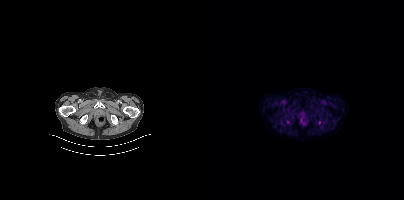
Technique: Two-panel axial: CT | PSMA PET, [18F]PSMA-1007 tracer. slice 49 of 405.
Findings: Coordinates are pixels of the whole 404×200 image, on the PET (right) panel. Small PSMA-avid focus (2 to 4 PET voxels across) near (center x, center y): (319, 122).